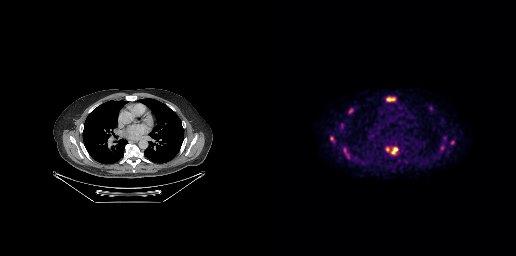
Technique: Paired axial CT (left) and PSMA PET (right), [18F]PSMA-1007 tracer. slice 216 of 299. PET matrix 256×256, 2.7 mm in-plane voxel size.
Findings: Coordinates are pixels of the whole 516×256 image, on the PET (right) panel. PSMA-avid tumor lesion bounding boxes (x0,y0,x1,y1): [386,97,395,101]; [391,147,397,154]; [348,109,351,113]. Small PSMA-avid foci (2 to 4 PET voxels across) near (center x, center y): (331, 138); (452, 142); (387, 149); (344, 150).